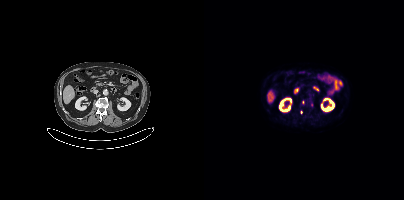
Coordinates are pixels of the whole 404×200 image, on the PET (right) panel. (showing 1 of 3 foci) Small PSMA-avid focus (2 to 4 PET voxels across) near (center x, center y): (311, 105).